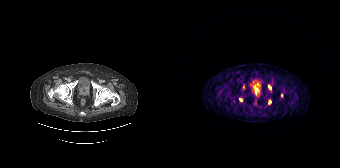
Coordinates are pixels of the whole 340×168 image, on the PET (right) panel. PSMA-avid tumor lesion bounding boxes (x0, y0)-(x1, y1): (281, 93)-(283, 97); (243, 84)-(244, 89). Small PSMA-avid foci (2 to 4 PET voxels across) near (center x, center y): (269, 87); (269, 101); (241, 99).